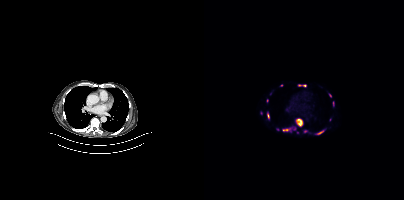
Coordinates are pixels of the whole 404×200 image, on the PET (right) panel. (showing 10 of 14 foci) PSMA-avid tumor lesion bounding boxes (x1, y1, x2, y2): x1=296 y1=118 x2=302 y2=126; x1=282 y1=127 x2=295 y2=131; x1=317 y1=130 x2=324 y2=134; x1=298 y1=84 x2=306 y2=86; x1=267 y1=112 x2=269 y2=118. Small PSMA-avid foci (2 to 4 PET voxels across) near (center x, center y): (305, 131); (330, 95); (267, 100); (281, 85); (261, 112). Two-panel axial: CT | PSMA PET, 18F-PSMA tracer. Acquired on Siemens Biograph mCT Flow 20.